modality: PSMA PET/CT | tracer: 68Ga-PSMA | view: axial | PET matrix: 256×256
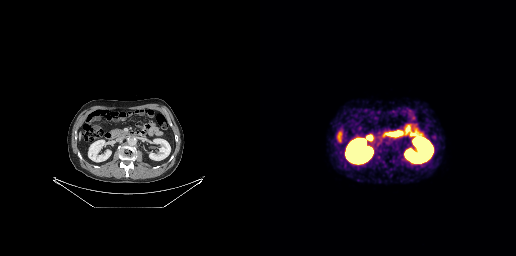
This slice has no annotated PSMA-avid lesion.